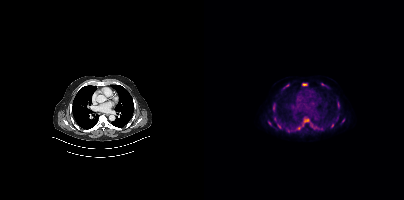
Coordinates are pixels of the whole 404×200 image, on the PET (right) panel. (showing 13 of 14 foci) PSMA-avid tumor lesion bounding boxes (x0,y0,x1,y1): [297,118,309,129], [310,124,318,129], [273,103,275,111], [337,101,339,108], [302,83,307,85], [283,84,289,88], [277,124,281,128], [331,123,333,127], [321,83,326,86], [268,121,271,125]. Small PSMA-avid foci (2 to 4 PET voxels across) near (center x, center y): (275, 118), (343, 120), (337, 118).